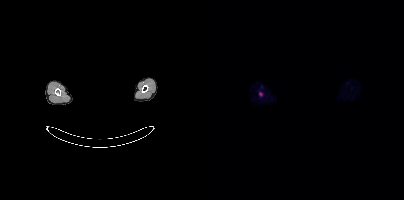
Coordinates are pixels of the whole 404×200 image, on the PET (right) panel. PSMA-avid tumor lesion bounding box (x1, y1, x2, y2): x1=259 y1=92 x2=262 y2=96. An anonymization step blacked out a rectangle over the head in this scan. Two-panel axial: CT | PSMA PET, 18F tracer. Acquired on Siemens Biograph mCT Flow 20.